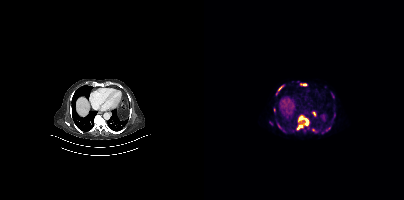
Coordinates are pixels of the whole 404×200 image, on the PET (right) panel. (showing 4 of 6 foci) PSMA-avid tumor lesion bounding boxes (x0, y0)-(x1, y1): (297, 116)-(308, 129) | (277, 123)-(283, 130) | (278, 86)-(282, 91). Small PSMA-avid focus (2 to 4 PET voxels across) near (center x, center y): (304, 84).
modality: PSMA PET/CT | tracer: [68Ga]Ga-PSMA-11 | view: axial